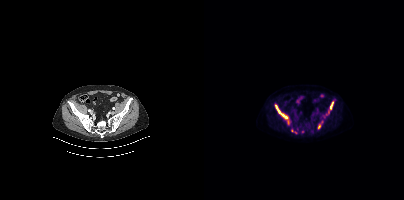
{"modality":"PSMA PET/CT","view":"axial","tracer":"[18F]PSMA-1007","image_size":[404,200],"boxes_on":"pet_panel","coord_format":"x0,y0,x1,y1","partial":true,"lesion_bboxes":[[275,105,288,118],[330,102,333,109],[291,129,297,133]],"small_foci_centers":[[319,126],[328,112],[302,131]]}